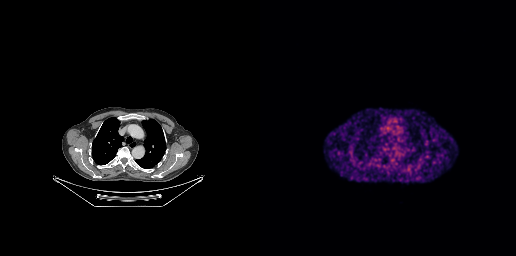
{"modality":"PSMA PET/CT","view":"axial","tracer":"[68Ga]Ga-PSMA-11","image_size":[516,256],"boxes_on":"pet_panel","coord_format":"x0,y0,x1,y1","psma_avid_lesions":false}